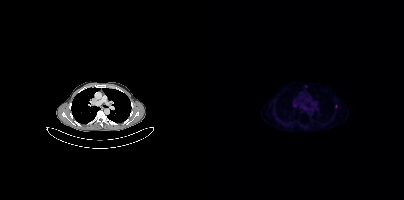
modality: PSMA PET/CT | tracer: 68Ga-PSMA | view: axial
Coordinates are pixels of the whole 404×200 image, on the PET (right) panel. Small PSMA-avid focus (2 to 4 PET voxels across) near (center x, center y): (335, 106).